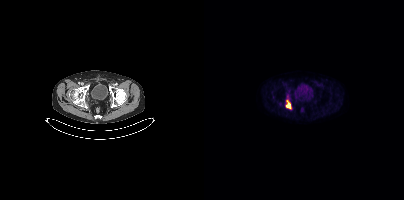
Left: CT. Right: PSMA PET, same axial level, 18F tracer. Slice position z = -1440 mm.
Coordinates are pixels of the whole 404×200 image, on the PET (right) panel. PSMA-avid tumor lesion bounding boxes:
| # | x0 | y0 | x1 | y1 |
|---|---|---|---|---|
| 1 | 286 | 100 | 291 | 108 |